Two-panel axial: CT | PSMA PET, 18F tracer. Acquired on Siemens Biograph mCT Flow 20. Slice 117 of 385.
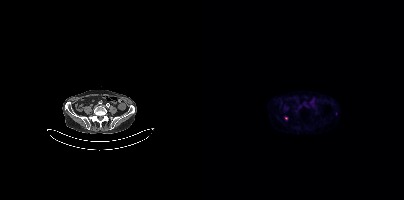
Coordinates are pixels of the whole 404×200 image, on the PET (right) panel. Small PSMA-avid focus (2 to 4 PET voxels across) near (center x, center y): (286, 118).